Technique: Two-panel axial: CT | PSMA PET, [18F]PSMA-1007 tracer. slice 43 of 165.
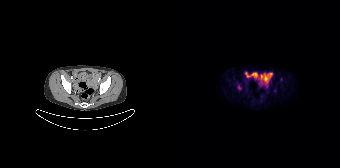
Findings: Coordinates are pixels of the whole 340×168 image, on the PET (right) panel. (showing 1 of 2 foci) PSMA-avid tumor lesion bounding box (x1, y1, x2, y2): x1=238 y1=85 x2=241 y2=89.